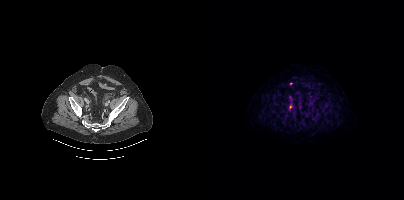
Coordinates are pixels of the whole 404×200 image, on the PET (right) panel. Small PSMA-avid foci (2 to 4 PET voxels across) near (center x, center y): (290, 106); (291, 83).